Paired axial CT (left) and PSMA PET (right), 68Ga-PSMA tracer. Acquired on Siemens Biograph mCT Flow 20.
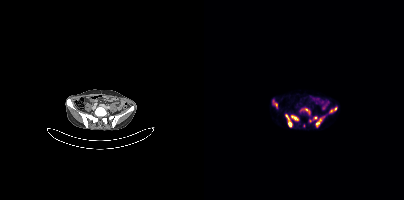
Coordinates are pixels of the whole 404×200 image, on the PET (right) panel. (showing 9 of 11 foci) PSMA-avid tumor lesion bounding boxes (x0,y0,x1,y1): [286,115,291,126]; [291,115,298,120]; [273,100,277,107]. Small PSMA-avid foci (2 to 4 PET voxels across) near (center x, center y): (317, 123); (335, 108); (331, 111); (315, 117); (306, 109); (303, 125).